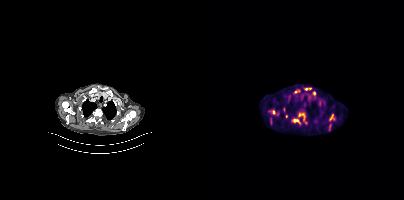
Coordinates are pixels of the whole 404×200 image, on the PET (right) panel. (showing 8 of 10 foci) PSMA-avid tumor lesion bounding boxes (x1, y1, x2, y2): x1=298 y1=112 x2=307 y2=123 | x1=292 y1=118 x2=300 y2=124 | x1=269 y1=117 x2=272 y2=125 | x1=328 y1=124 x2=331 y2=131 | x1=271 y1=110 x2=275 y2=114 | x1=305 y1=88 x2=311 y2=90 | x1=288 y1=95 x2=290 y2=99. Small PSMA-avid focus (2 to 4 PET voxels across) near (center x, center y): (314, 93).